Paired axial CT (left) and PSMA PET (right), [68Ga]Ga-PSMA-11 tracer. Acquired on Siemens Biograph mCT Flow 20. Slice 210 of 409.
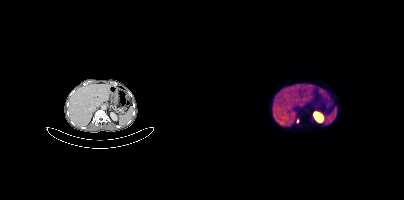
Coordinates are pixels of the whole 404×200 image, on the PET (right) panel. PSMA-avid tumor lesion bounding box (x1, y1, x2, y2): x1=296 y1=119 x2=298 y2=123.